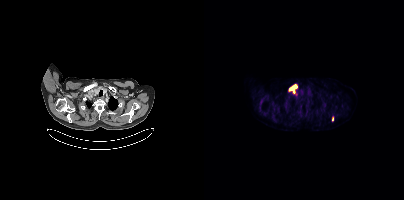
Coordinates are pixels of the whole 404×200 image, on the PET (right) panel. PSMA-avid tumor lesion bounding box (x1, y1, x2, y2): x1=289 y1=84 x2=296 y2=92. Small PSMA-avid focus (2 to 4 PET voxels across) near (center x, center y): (332, 119).